- Left: CT. Right: PSMA PET, same axial level, [68Ga]Ga-PSMA-11 tracer
- slice 277 of 409
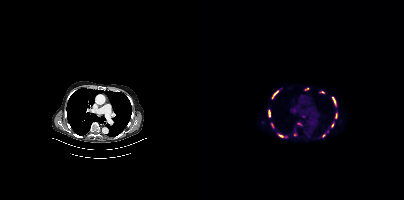
Findings: Coordinates are pixels of the whole 404×200 image, on the PET (right) panel. (showing 12 of 14 foci) PSMA-avid tumor lesion bounding boxes (x0,y0,x1,y1): [268,110,270,117], [272,91,278,98], [297,122,301,125], [332,97,335,103], [335,114,337,118], [279,135,283,137]. Small PSMA-avid foci (2 to 4 PET voxels across) near (center x, center y): (303, 115), (306, 89), (332, 125), (323, 135), (272, 125), (322, 91).